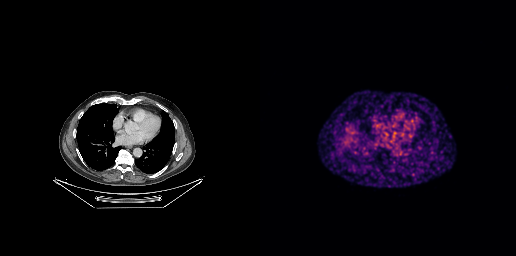
modality: PSMA PET/CT | tracer: 68Ga-PSMA | view: axial
Only PSMA-avid lesion pieces thinner than 2 PET voxels on this slice (not listed).